Two-panel axial: CT | PSMA PET, 18F-PSMA tracer. Acquired on Siemens Biograph mCT Flow 20.
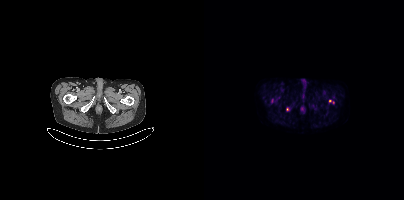
Coordinates are pixels of the whole 404×200 image, on the PET (right) panel. (showing 2 of 4 foci) Small PSMA-avid foci (2 to 4 PET voxels across) near (center x, center y): (272, 100), (329, 100).